Technique: Paired axial CT (left) and PSMA PET (right), 18F tracer. acquired on Siemens Biograph mCT Flow 20. PET matrix 200×200, 4.1 mm in-plane voxel size.
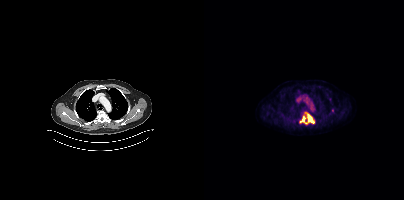
Findings: Coordinates are pixels of the whole 404×200 image, on the PET (right) panel. PSMA-avid tumor lesion bounding box (x0, y0)-(x1, y1): (300, 112)-(314, 124). Small PSMA-avid focus (2 to 4 PET voxels across) near (center x, center y): (332, 110).